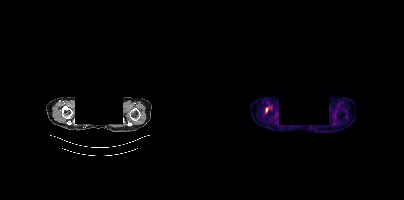
Technique: Two-panel axial: CT | PSMA PET, 18F-PSMA tracer.
Note: Head region blanked for anonymization (face removed).
Findings: Coordinates are pixels of the whole 404×200 image, on the PET (right) panel. Small PSMA-avid focus (2 to 4 PET voxels across) near (center x, center y): (266, 109).